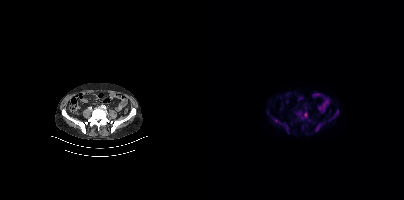
Coordinates are pixels of the whole 404×200 image, on the PET (right) panel. (showing 5 of 7 foci) PSMA-avid tumor lesion bounding boxes (x0,y0,x1,y1): [271,117,289,133] [297,112,307,119] [315,123,322,131] [329,112,338,120]. Small PSMA-avid focus (2 to 4 PET voxels across) near (center x, center y): (324, 121).